Two-panel axial: CT | PSMA PET, [18F]PSMA-1007 tracer. Acquired on Siemens Biograph mCT Flow 20.
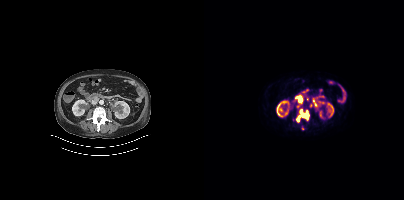
Coordinates are pixels of the whole 404×200 image, on the PET (right) panel. PSMA-avid tumor lesion bounding boxes (partial; 1 more focus not listed):
| # | x0 | y0 | x1 | y1 |
|---|---|---|---|---|
| 1 | 296 | 109 | 309 | 122 |
| 2 | 299 | 98 | 302 | 102 |
Small PSMA-avid foci (2 to 4 PET voxels across) near (center x, center y): (298, 106); (310, 105); (313, 100).